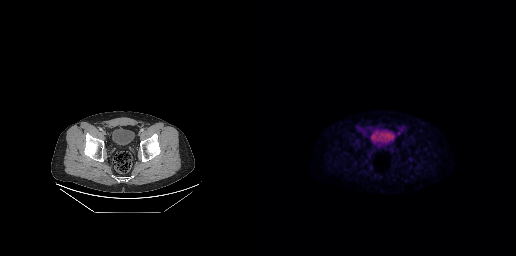
Findings: Coordinates are pixels of the whole 516×256 image, on the PET (right) panel. PSMA-avid tumor lesion bounding boxes (x0, y0)-(x1, y1): (357, 125)-(360, 129) | (397, 131)-(401, 134).
- Left: CT. Right: PSMA PET, same axial level, 18F tracer
- acquired on GE Discovery 690
- PET matrix 256×256, 2.7 mm in-plane voxel size